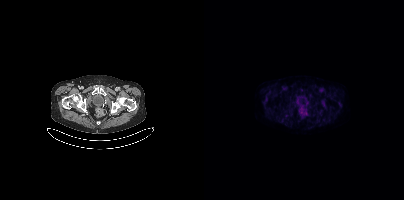
Findings: Negative for PSMA-avid disease on this slice.
Technique: Two-panel axial: CT | PSMA PET, [18F]PSMA-1007 tracer. acquired on Siemens Biograph mCT Flow 20. slice 60 of 387.